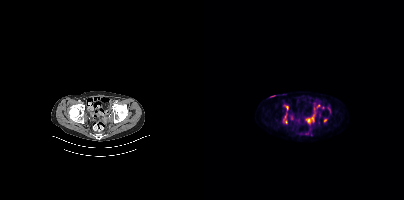
- Left: CT. Right: PSMA PET, same axial level, [18F]PSMA-1007 tracer
- slice position z = -822 mm
- PET matrix 200×200, 4.1 mm in-plane voxel size
Findings: Coordinates are pixels of the whole 404×200 image, on the PET (right) panel. (showing 5 of 6 foci) PSMA-avid tumor lesion bounding boxes (x0, y0)-(x1, y1): (283, 112)-(287, 123); (284, 105)-(288, 110). Small PSMA-avid foci (2 to 4 PET voxels across) near (center x, center y): (308, 120); (312, 118); (324, 120).